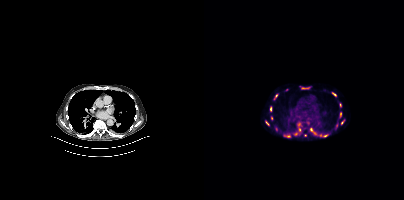
Technique: Two-panel axial: CT | PSMA PET, 18F-PSMA tracer. slice position z = -410 mm.
Findings: Coordinates are pixels of the whole 404×200 image, on the PET (right) panel. (showing 15 of 17 foci) PSMA-avid tumor lesion bounding boxes (x0,y0,x1,y1): [300,86,310,89]; [310,128,316,134]; [332,92,336,96]; [274,94,277,99]; [340,112,341,117]; [266,121,269,125]; [270,106,271,111]; [341,120,344,124]. Small PSMA-avid foci (2 to 4 PET voxels across) near (center x, center y): (340, 104); (299, 129); (325, 135); (299, 124); (296, 134); (288, 136); (271, 118).